modality: PSMA PET/CT | tracer: 18F | view: axial | PET matrix: 200×200
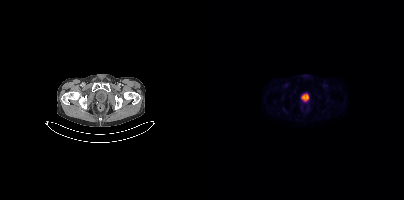
Negative for PSMA-avid disease on this slice.